Paired axial CT (left) and PSMA PET (right), 18F tracer.
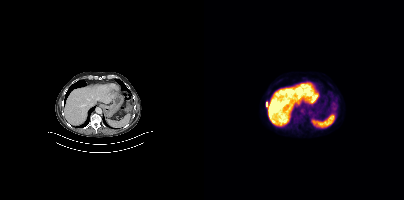
Coordinates are pixels of the whole 404×200 image, on the PET (right) panel. PSMA-avid tumor lesion bounding boxes:
| # | x0 | y0 | x1 | y1 |
|---|---|---|---|---|
| 1 | 266 | 102 | 267 | 106 |